Left: CT. Right: PSMA PET, same axial level, 18F-PSMA tracer. Slice position z = -10 mm. PET matrix 200×200, 4.1 mm in-plane voxel size.
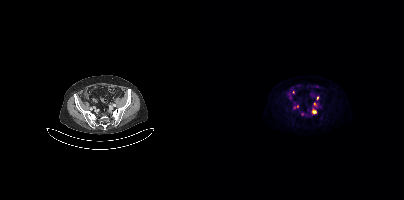
Coordinates are pixels of the whole 404×200 image, on the PET (right) panel. PSMA-avid tumor lesion bounding boxes (partial; 1 more focus not listed):
| # | x0 | y0 | x1 | y1 |
|---|---|---|---|---|
| 1 | 312 | 110 | 316 | 113 |
Small PSMA-avid foci (2 to 4 PET voxels across) near (center x, center y): (297, 106); (314, 104); (293, 92); (294, 107); (317, 97).